Technique: Left: CT. Right: PSMA PET, same axial level, [18F]PSMA-1007 tracer. acquired on Siemens Biograph mCT Flow 20. slice position z = -1487 mm. PET matrix 200×200, 4.1 mm in-plane voxel size.
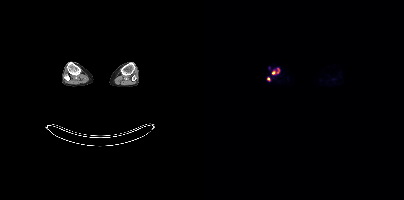
Findings: Coordinates are pixels of the whole 404×200 image, on the PET (right) panel. PSMA-avid tumor lesion bounding box (x1, y1, x2, y2): x1=276 y1=68 x2=279 y2=73. Small PSMA-avid foci (2 to 4 PET voxels across) near (center x, center y): (273, 72) | (268, 79).